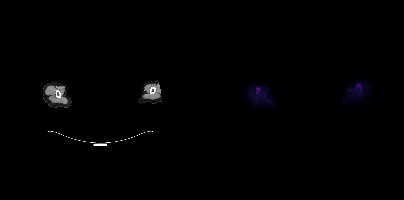
Left: CT. Right: PSMA PET, same axial level, 18F tracer. Slice 399 of 429. PET matrix 200×200, 4.1 mm in-plane voxel size. Facial anatomy redacted by setting a rectangular region of the head to black. No tumor lesions annotated on this slice.